Left: CT. Right: PSMA PET, same axial level, 18F tracer. PET matrix 200×200, 4.1 mm in-plane voxel size.
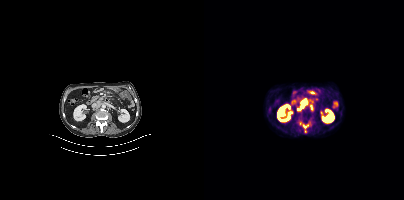
Coordinates are pixels of the whole 404×200 image, on the PET (right) panel. PSMA-avid tumor lesion bounding boxes (x0,y0,x1,y1): [299,121,311,132] [297,99,307,110]. Small PSMA-avid focus (2 to 4 PET voxels across) near (center x, center y): (311, 107).